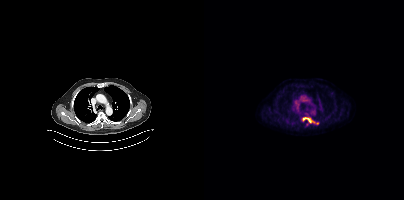
Findings: Coordinates are pixels of the whole 404×200 image, on the PET (right) panel. PSMA-avid tumor lesion bounding box (x0,y0,x1,y1): [303,117,318,124].
- Left: CT. Right: PSMA PET, same axial level, 18F tracer
- slice 290 of 393